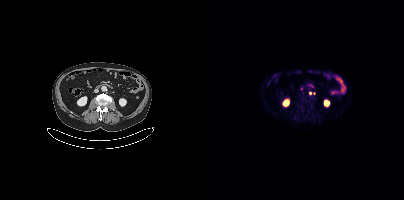
Paired axial CT (left) and PSMA PET (right), 18F-PSMA tracer. Acquired on Siemens Biograph mCT Flow 20. Negative for PSMA-avid disease on this slice.